Technique: Two-panel axial: CT | PSMA PET, 68Ga-PSMA tracer. acquired on GE Discovery 690. slice position z = -967 mm. PET matrix 256×256, 2.7 mm in-plane voxel size.
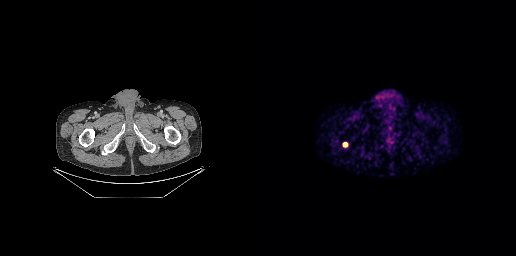
Findings: Coordinates are pixels of the whole 516×256 image, on the PET (right) panel. PSMA-avid tumor lesion bounding box (x0, y0)-(x1, y1): (343, 143)-(347, 146).